- Left: CT. Right: PSMA PET, same axial level, 18F tracer
- acquired on Siemens Biograph mCT Flow 20
- PET matrix 200×200, 4.1 mm in-plane voxel size
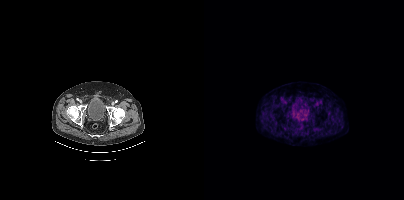
Findings: This slice has no annotated PSMA-avid lesion.